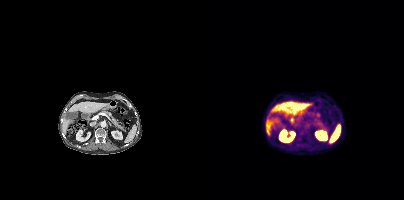
Left: CT. Right: PSMA PET, same axial level, [18F]PSMA-1007 tracer. PET matrix 200×200, 4.1 mm in-plane voxel size. This slice has no annotated PSMA-avid lesion.